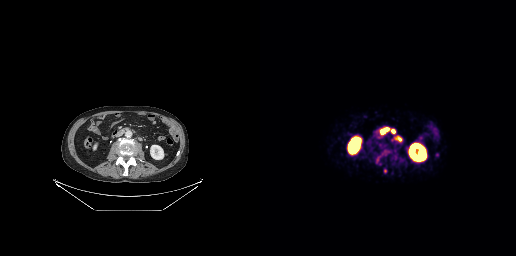
Technique: Left: CT. Right: PSMA PET, same axial level, 68Ga tracer. acquired on GE Discovery 690. slice position z = -636 mm. PET matrix 256×256, 2.7 mm in-plane voxel size.
Findings: Coordinates are pixels of the whole 516×256 image, on the PET (right) panel. (showing 4 of 5 foci) PSMA-avid tumor lesion bounding boxes (x0,y0,x1,y1): [395,136,401,141] [380,128,387,134] [391,129,395,133]. Small PSMA-avid focus (2 to 4 PET voxels across) near (center x, center y): (385, 170).